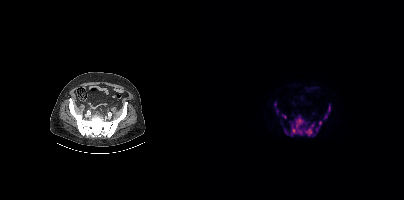
- Left: CT. Right: PSMA PET, same axial level, 18F tracer
Findings: Coordinates are pixels of the whole 404×200 image, on the PET (right) panel. PSMA-avid tumor lesion bounding boxes (x0, y0)-(x1, y1): (290, 115)-(315, 136) / (323, 104)-(330, 119) / (315, 121)-(321, 131) / (284, 128)-(288, 134) / (282, 114)-(286, 118). Small PSMA-avid foci (2 to 4 PET voxels across) near (center x, center y): (275, 104) / (277, 111).